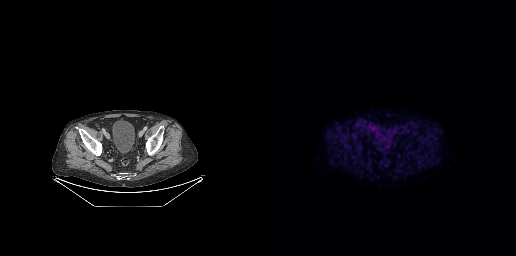
{"modality":"PSMA PET/CT","view":"axial","tracer":"18F-PSMA","image_size":[516,256],"boxes_on":"pet_panel","coord_format":"x0,y0,x1,y1","psma_avid_lesions":false}